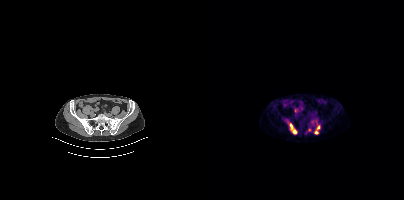
Coordinates are pixels of the whole 404×200 image, on the PET (right) panel. PSMA-avid tumor lesion bounding boxes (x0,y0,x1,y1): [289,123,297,134]; [314,125,320,134]. Small PSMA-avid focus (2 to 4 PET voxels across) near (center x, center y): (309, 129).
modality: PSMA PET/CT | tracer: 68Ga-PSMA | view: axial | PET matrix: 200×200